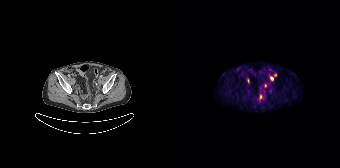
Two-panel axial: CT | PSMA PET, 68Ga-PSMA tracer. Coordinates are pixels of the whole 340×168 image, on the PET (right) panel. (showing 4 of 5 foci) Small PSMA-avid foci (2 to 4 PET voxels across) near (center x, center y): (272, 78); (265, 85); (275, 74); (260, 96).